Left: CT. Right: PSMA PET, same axial level, 68Ga-PSMA tracer. Slice position z = -668 mm. PET matrix 168×168, 4.1 mm in-plane voxel size.
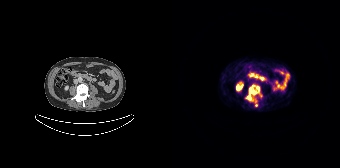
Coordinates are pixels of the whole 340×168 image, on the PET (right) panel. (showing 1 of 2 foci) PSMA-avid tumor lesion bounding box (x0,y0,x1,y1): [246,85,259,100].